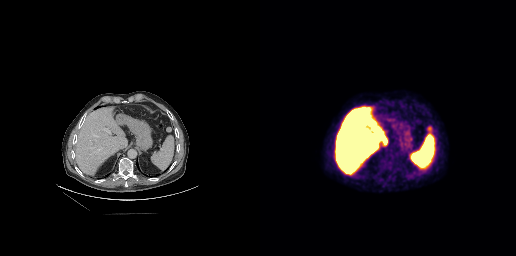
{"modality":"PSMA PET/CT","view":"axial","tracer":"[18F]PSMA-1007","image_size":[516,256],"boxes_on":"pet_panel","coord_format":"x0,y0,x1,y1","psma_avid_lesions":false}